Two-panel axial: CT | PSMA PET, 18F-PSMA tracer. Slice position z = -593 mm. PET matrix 200×200, 4.1 mm in-plane voxel size.
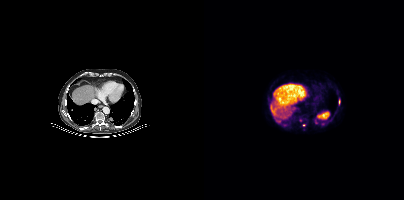
Coordinates are pixels of the whole 404×200 image, on the PET (right) panel. (showing 1 of 3 foci) Small PSMA-avid focus (2 to 4 PET voxels across) near (center x, center y): (279, 122).